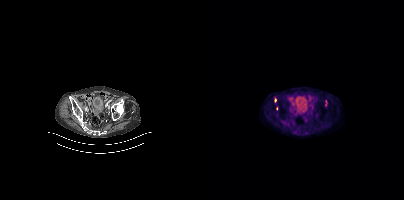
Left: CT. Right: PSMA PET, same axial level, 18F-PSMA tracer. Coordinates are pixels of the whole 404×200 image, on the PET (right) panel. (showing 1 of 2 foci) Small PSMA-avid focus (2 to 4 PET voxels across) near (center x, center y): (275, 100).